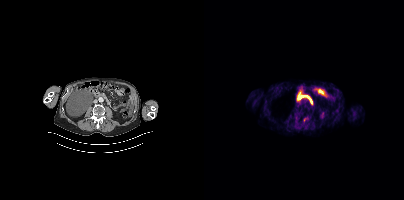
Left: CT. Right: PSMA PET, same axial level, [18F]PSMA-1007 tracer. Acquired on Siemens Biograph mCT Flow 20. Slice position z = -766 mm. Coordinates are pixels of the whole 404×200 image, on the PET (right) panel. Small PSMA-avid focus (2 to 4 PET voxels across) near (center x, center y): (304, 119).